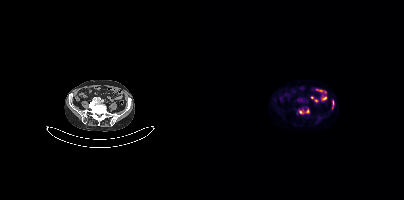
Findings: Coordinates are pixels of the whole 404×200 image, on the PET (right) panel. (showing 2 of 3 foci) PSMA-avid tumor lesion bounding box (x0, y0)-(x1, y1): (299, 109)-(309, 114). Small PSMA-avid focus (2 to 4 PET voxels across) near (center x, center y): (332, 107).
Technique: Paired axial CT (left) and PSMA PET (right), [18F]PSMA-1007 tracer. slice 123 of 391.